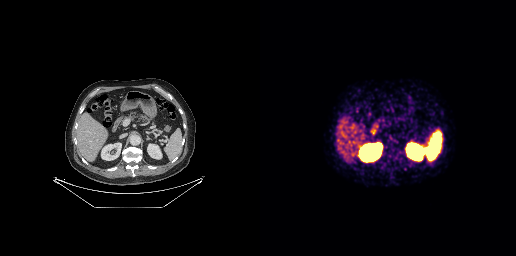
Findings: No tumor lesions annotated on this slice.
Technique: Left: CT. Right: PSMA PET, same axial level, 68Ga-PSMA tracer. slice position z = -582 mm.